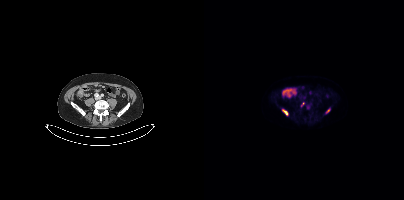
Coordinates are pixels of the whole 404×200 image, on the PET (right) panel. PSMA-avid tumor lesion bounding boxes (x0,y0,x1,y1): [282,109,287,115]; [326,108,330,113].
modality: PSMA PET/CT | tracer: 18F | view: axial